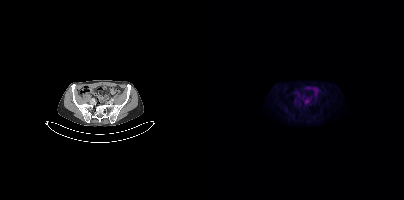
No tumor lesions annotated on this slice. Two-panel axial: CT | PSMA PET, 18F-PSMA tracer. PET matrix 200×200, 4.1 mm in-plane voxel size.